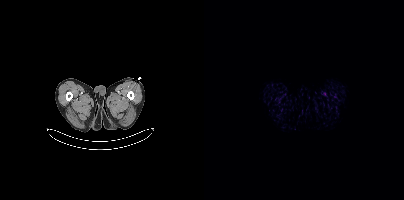
No tumor lesions annotated on this slice.